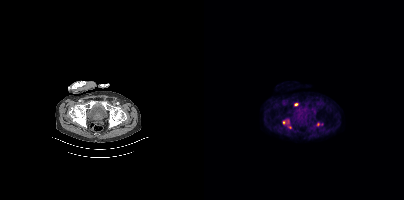
{"modality":"PSMA PET/CT","view":"axial","tracer":"18F","image_size":[404,200],"boxes_on":"pet_panel","coord_format":"x0,y0,x1,y1","partial":true,"lesion_bboxes":[[283,120,289,124],[294,102,298,106],[316,122,322,126]],"small_foci_centers":[[289,127]]}